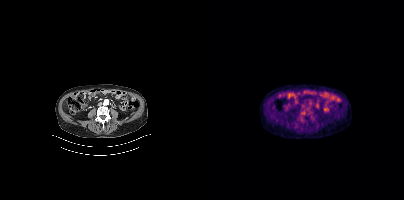
modality: PSMA PET/CT | tracer: [18F]PSMA-1007 | view: axial | PET matrix: 200×200
No PSMA-avid tumor lesions on this slice.